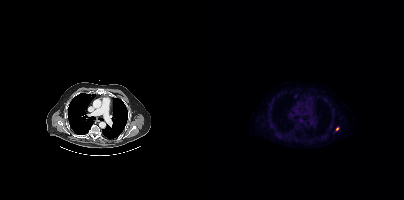
Coordinates are pixels of the whole 404×200 image, on the PET (right) panel. Small PSMA-avid focus (2 to 4 PET voxels across) near (center x, center y): (337, 128).